Two-panel axial: CT | PSMA PET, 18F tracer. PET matrix 200×200, 4.1 mm in-plane voxel size.
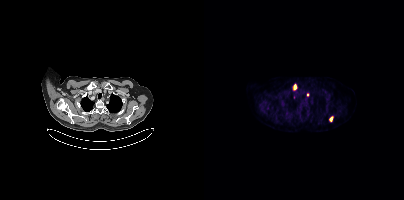
Coordinates are pixels of the whole 404×200 image, on the PET (right) panel. Small PSMA-avid foci (2 to 4 PET voxels across) near (center x, center y): (331, 118) / (295, 86).